modality: PSMA PET/CT | tracer: 18F | view: axial
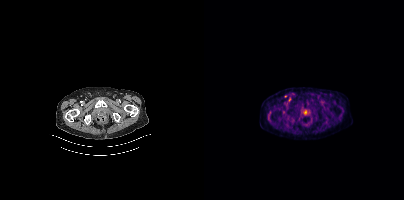
Coordinates are pixels of the whole 404×200 image, on the PET (right) panel. (showing 1 of 2 foci) Small PSMA-avid focus (2 to 4 PET voxels across) near (center x, center y): (289, 99).